Two-panel axial: CT | PSMA PET, 18F tracer. Acquired on Siemens Biograph mCT Flow 20. PET matrix 200×200, 4.1 mm in-plane voxel size.
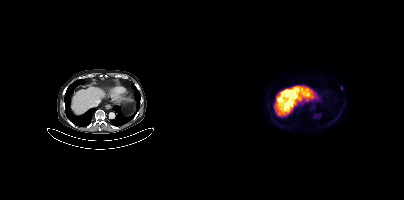
Coordinates are pixels of the whole 404×200 image, on the PET (right) panel. Small PSMA-avid focus (2 to 4 PET voxels across) near (center x, center y): (341, 87).